modality: PSMA PET/CT | tracer: 18F-PSMA | view: axial | PET matrix: 200×200
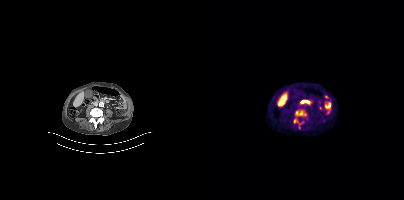
Coordinates are pixels of the whole 404×200 image, on the PET (right) panel. PSMA-avid tumor lesion bounding box (x0,y0,x1,y1): [294,111,304,129].